modality: PSMA PET/CT | tracer: 18F-PSMA | view: axial
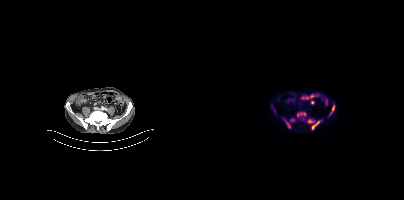
Coordinates are pixels of the whole 404×200 image, on the PET (right) panel. (showing 6 of 7 foci) PSMA-avid tumor lesion bounding boxes (x1, y1, x2, y2): x1=307 y1=119 x2=322 y2=129 | x1=297 y1=112 x2=305 y2=116 | x1=329 y1=105 x2=335 y2=116 | x1=285 y1=121 x2=290 y2=128. Small PSMA-avid foci (2 to 4 PET voxels across) near (center x, center y): (292, 119) | (274, 110).